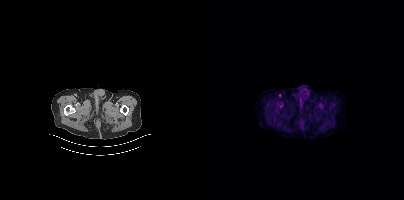
Negative for PSMA-avid disease on this slice.